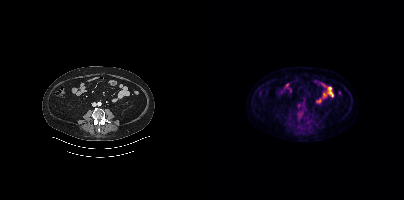
Findings: Negative for PSMA-avid disease on this slice.
Technique: Left: CT. Right: PSMA PET, same axial level, [18F]PSMA-1007 tracer.